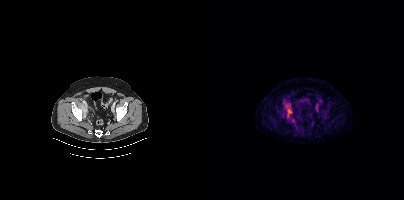
{"modality":"PSMA PET/CT","view":"axial","tracer":"18F","image_size":[404,200],"boxes_on":"pet_panel","coord_format":"x0,y0,x1,y1","lesion_bboxes":[[287,108,291,116]],"small_foci_centers":[[286,105]]}